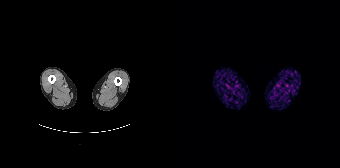
No PSMA-avid tumor lesions on this slice.